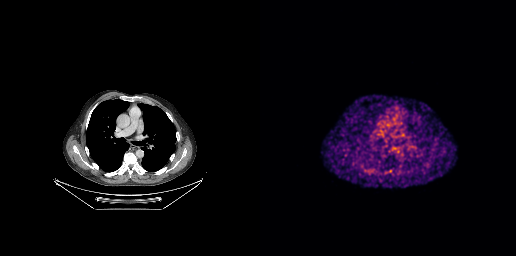
modality: PSMA PET/CT | tracer: 68Ga-PSMA | view: axial | PET matrix: 256×256
Coordinates are pixels of the whole 516×256 image, on the PET (right) panel. Small PSMA-avid focus (2 to 4 PET voxels across) near (center x, center y): (435, 144).